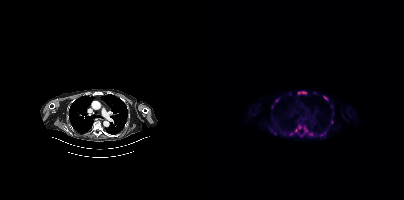
{"modality":"PSMA PET/CT","view":"axial","tracer":"18F","image_size":[404,200],"boxes_on":"pet_panel","coord_format":"x0,y0,x1,y1","partial":true,"lesion_bboxes":[[304,128,313,136],[319,131,326,136],[289,129,297,135],[271,129,276,134],[323,96,328,100],[298,125,301,129],[302,92,306,93]],"small_foci_centers":[[276,100],[299,92],[272,106],[331,122]]}